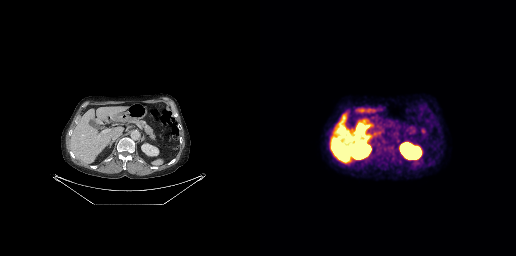
{"modality":"PSMA PET/CT","view":"axial","tracer":"18F","image_size":[516,256],"boxes_on":"pet_panel","coord_format":"x0,y0,x1,y1","psma_avid_lesions":false}